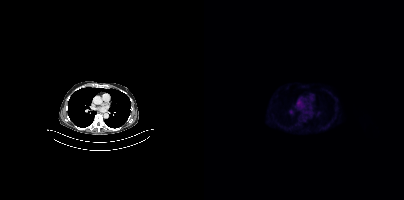
{"image_size":[404,200],"boxes_on":"pet_panel","coord_format":"x0,y0,x1,y1","psma_avid_lesions":false,"modality":"PSMA PET/CT","view":"axial","tracer":"18F-PSMA"}